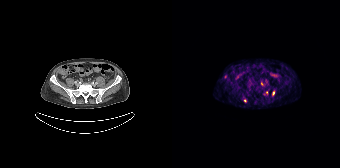
Coordinates are pixels of the whole 340×168 image, on the PET (right) panel. Small PSMA-avid foci (2 to 4 PET voxels across) near (center x, center y): (273, 92); (245, 100); (266, 92); (261, 83). Paired axial CT (left) and PSMA PET (right), 68Ga tracer. Slice 68 of 195.